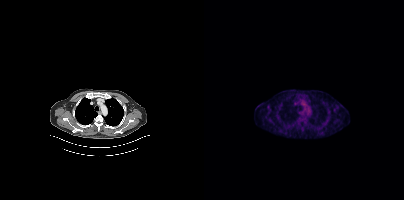
Technique: Left: CT. Right: PSMA PET, same axial level, 18F-PSMA tracer.
Findings: Negative for PSMA-avid disease on this slice.